Two-panel axial: CT | PSMA PET, 68Ga-PSMA tracer. PET matrix 256×256, 2.7 mm in-plane voxel size.
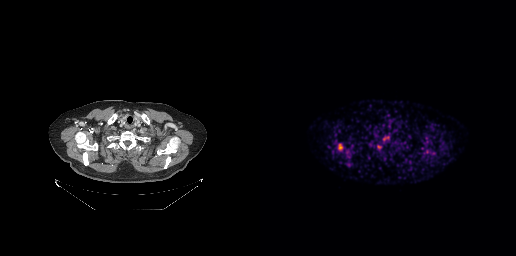
Coordinates are pixels of the whole 516×256 image, on the PET (right) panel. PSMA-avid tumor lesion bounding box (x0, y0)-(x1, y1): (338, 143)-(343, 150). Small PSMA-avid foci (2 to 4 PET voxels across) near (center x, center y): (379, 147) | (384, 138) | (387, 137).